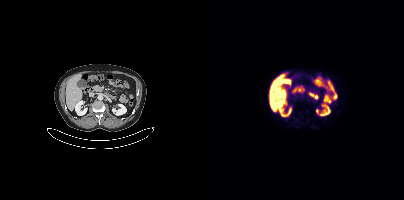
No PSMA-avid tumor lesions on this slice.
modality: PSMA PET/CT | tracer: [18F]PSMA-1007 | view: axial